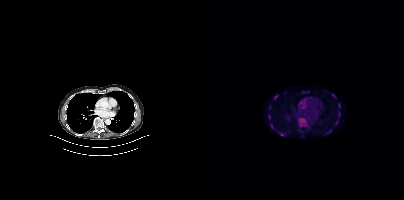
Findings: Coordinates are pixels of the whole 404×200 image, on the PET (right) panel. PSMA-avid tumor lesion bounding boxes (x1, y1, x2, y2): x1=338 y1=103 x2=340 y2=107; x1=338 y1=112 x2=340 y2=116; x1=274 y1=95 x2=277 y2=99; x1=270 y1=124 x2=273 y2=128; x1=332 y1=95 x2=336 y2=98. Small PSMA-avid foci (2 to 4 PET voxels across) near (center x, center y): (269, 116); (270, 107); (337, 121); (281, 134).
- Two-panel axial: CT | PSMA PET, 18F tracer
- acquired on Siemens Biograph mCT Flow 20
- slice position z = -433 mm
- PET matrix 200×200, 4.1 mm in-plane voxel size